Technique: Paired axial CT (left) and PSMA PET (right), 18F tracer. acquired on Siemens Biograph mCT Flow 20. slice position z = -771 mm. PET matrix 200×200, 4.1 mm in-plane voxel size.
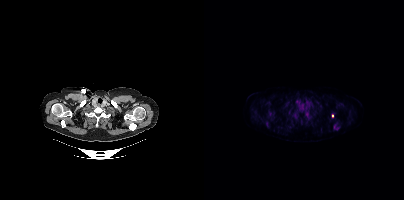
Findings: Coordinates are pixels of the whole 404×200 image, on the PET (right) panel. PSMA-avid tumor lesion bounding boxes (x1, y1, x2, y2): x1=333 y1=124 x2=339 y2=130 | x1=305 y1=112 x2=311 y2=117 | x1=292 y1=113 x2=297 y2=116 | x1=266 y1=123 x2=269 y2=127. Small PSMA-avid foci (2 to 4 PET voxels across) near (center x, center y): (270, 114) | (301, 122) | (332, 116).